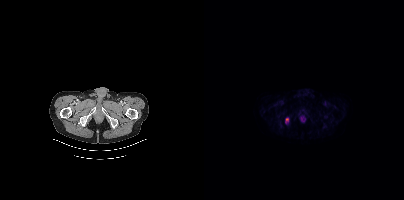
Findings: Coordinates are pixels of the whole 404×200 image, on the PET (right) panel. Small PSMA-avid focus (2 to 4 PET voxels across) near (center x, center y): (286, 119).
- Left: CT. Right: PSMA PET, same axial level, 18F-PSMA tracer
- acquired on Siemens Biograph mCT Flow 20
- slice 53 of 405